Two-panel axial: CT | PSMA PET, 18F-PSMA tracer. Acquired on Siemens Biograph mCT Flow 20.
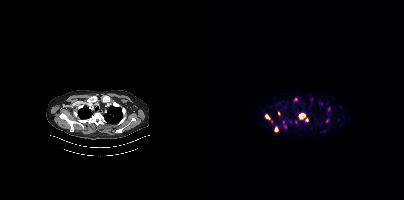
Coordinates are pixels of the whole 404×200 image, on the PET (right) panel. PSMA-avid tumor lesion bounding boxes (partial; 3 more foci not listed):
| # | x0 | y0 | x1 | y1 |
|---|---|---|---|---|
| 1 | 298 | 113 | 308 | 121 |
| 2 | 265 | 114 | 270 | 119 |
| 3 | 274 | 126 | 278 | 131 |
Small PSMA-avid foci (2 to 4 PET voxels across) near (center x, center y): (328, 107); (279, 113); (320, 103); (295, 99).